Technique: Two-panel axial: CT | PSMA PET, 18F-PSMA tracer. slice 305 of 427. PET matrix 200×200, 4.1 mm in-plane voxel size.
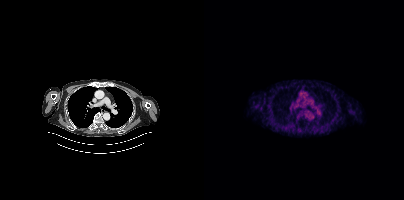
Findings: Negative for PSMA-avid disease on this slice.